Technique: Two-panel axial: CT | PSMA PET, 18F tracer. slice 8 of 165.
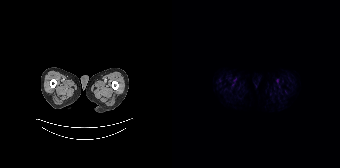
Findings: No tumor lesions annotated on this slice.